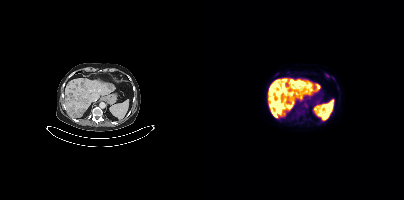
{"modality":"PSMA PET/CT","view":"axial","tracer":"18F","image_size":[404,200],"boxes_on":"pet_panel","coord_format":"x0,y0,x1,y1","lesion_bboxes":[[268,89,273,94],[273,110,278,115]],"small_foci_centers":[[298,112],[327,75]]}